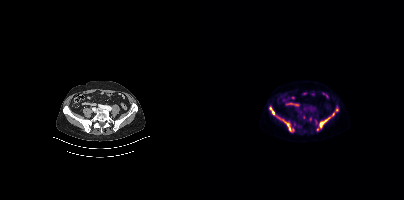
Left: CT. Right: PSMA PET, same axial level, 18F tracer. Acquired on Siemens Biograph mCT Flow 20. PET matrix 200×200, 4.1 mm in-plane voxel size. Coordinates are pixels of the whole 404×200 image, on the PET (right) panel. (showing 8 of 10 foci) PSMA-avid tumor lesion bounding boxes (x0,y0,x1,y1): [319,112,334,128] [278,117,291,131] [309,117,311,121]. Small PSMA-avid foci (2 to 4 PET voxels across) near (center x, center y): (337, 109) (273, 113) (317, 129) (270, 107) (294, 124).